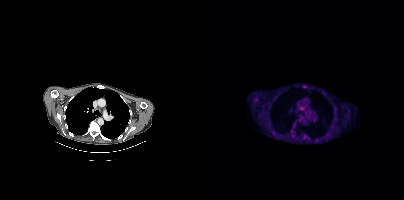
Coordinates are pixels of the whole 404×200 image, on the PET (right) panel. PSMA-avid tumor lesion bounding box (x0,y0,x1,y1): [303,135,307,138]. Small PSMA-avid foci (2 to 4 PET voxels across) near (center x, center y): (301, 108); (294, 123); (324, 93); (348, 110); (304, 86); (256, 99).